- Paired axial CT (left) and PSMA PET (right), 18F tracer
- acquired on Siemens Biograph 64-4R TruePoint
- slice 122 of 165
- PET matrix 168×168, 4.1 mm in-plane voxel size
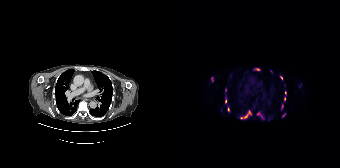
Findings: Coordinates are pixels of the whole 340×168 image, on the PET (right) panel. (showing 9 of 14 foci) PSMA-avid tumor lesion bounding boxes (x0,y0,x1,y1): [240,116,245,118] [255,68,259,70] [247,112,251,117] [225,99,226,103] [228,107,229,111]. Small PSMA-avid foci (2 to 4 PET voxels across) near (center x, center y): (281, 77) (285, 92) (284, 98) (258, 113).